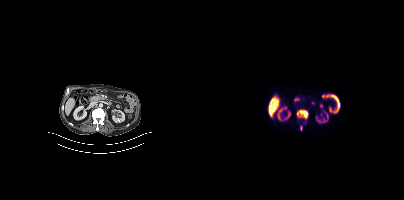
Coordinates are pixels of the whole 404×200 image, on the PET (right) panel. (showing 1 of 2 foci) PSMA-avid tumor lesion bounding box (x1, y1, x2, y2): x1=297 y1=110 x2=307 y2=118.